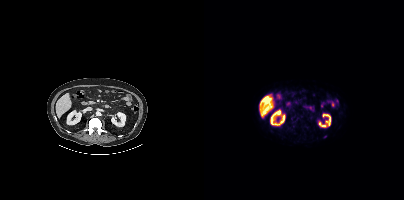
{"image_size":[404,200],"boxes_on":"pet_panel","coord_format":"x0,y0,x1,y1","lesion_bboxes":[],"small_foci_centers":[[324,136]],"modality":"PSMA PET/CT","view":"axial","tracer":"18F-PSMA"}